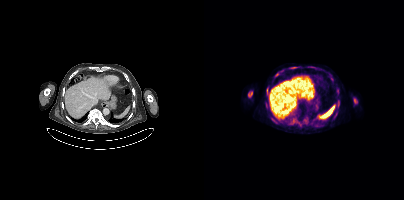
Left: CT. Right: PSMA PET, same axial level, [18F]PSMA-1007 tracer.
Coordinates are pixels of the whole 404×200 image, on the PET (right) panel. PSMA-avid tumor lesion bounding boxes (partial; 1 more focus not listed):
| # | x0 | y0 | x1 | y1 |
|---|---|---|---|---|
| 1 | 248 | 91 | 252 | 97 |
| 2 | 354 | 98 | 357 | 103 |
Small PSMA-avid foci (2 to 4 PET voxels across) near (center x, center y): (337, 104); (276, 74); (267, 108); (337, 91); (334, 116); (267, 89); (267, 95).